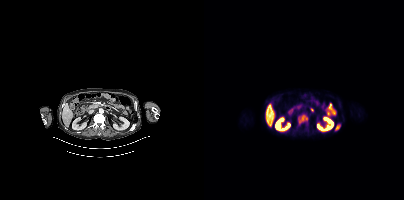
modality: PSMA PET/CT | tracer: 18F | view: axial
Coordinates are pixels of the whole 404×200 image, on the PET (right) panel. PSMA-avid tumor lesion bounding boxes (x0, y0)-(x1, y1): (298, 114)-(307, 124) / (335, 124)-(340, 130).